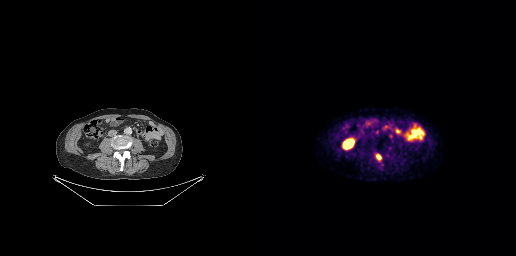
Coordinates are pixels of the whole 516×256 image, on the PET (right) panel. PSMA-avid tumor lesion bounding boxes (x0, y0)-(x1, y1): (381, 126)-(386, 131) | (376, 154)-(381, 160) | (390, 127)-(394, 131) | (389, 133)-(392, 137). Small PSMA-avid focus (2 to 4 PET voxels across) near (center x, center y): (376, 131).